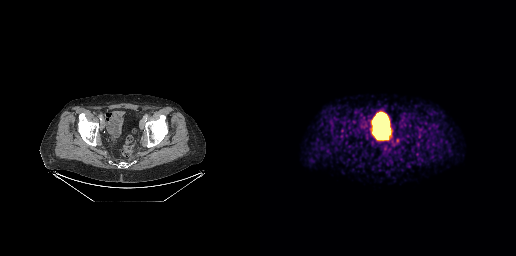
No PSMA-avid tumor lesions on this slice.